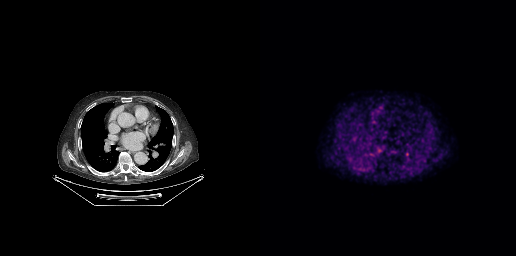
{"image_size":[516,256],"boxes_on":"pet_panel","coord_format":"x0,y0,x1,y1","psma_avid_lesions":false,"modality":"PSMA PET/CT","view":"axial","tracer":"[18F]PSMA-1007"}